modality: PSMA PET/CT | tracer: 18F-PSMA | view: axial | PET matrix: 200×200
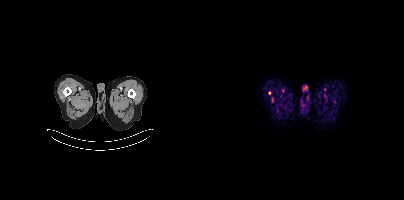
Coordinates are pixels of the whole 404×200 image, on the PET (right) panel. Small PSMA-avid focus (2 to 4 PET voxels across) near (center x, center y): (269, 93).